modality: PSMA PET/CT | tracer: [18F]PSMA-1007 | view: axial | PET matrix: 200×200
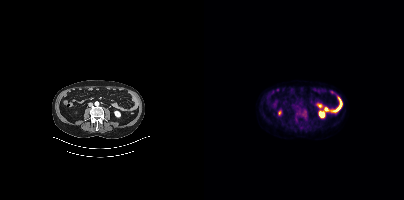
No tumor lesions annotated on this slice.